Two-panel axial: CT | PSMA PET, 18F-PSMA tracer.
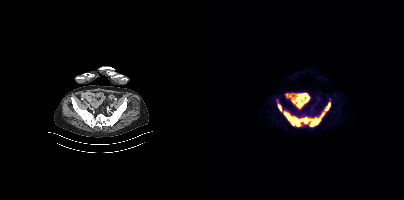
Coordinates are pixels of the whole 404×200 image, on the PET (right) panel. PSMA-avid tumor lesion bounding boxes (x0,y0,x1,y1): [284,112,310,126]; [310,103,330,126]; [278,104,281,110].